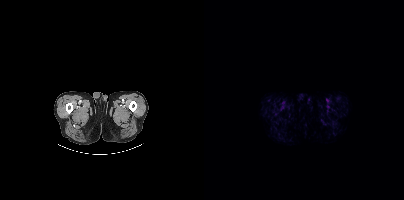
Two-panel axial: CT | PSMA PET, [18F]PSMA-1007 tracer. PET matrix 200×200, 4.1 mm in-plane voxel size. This slice has no annotated PSMA-avid lesion.